Two-panel axial: CT | PSMA PET, 18F tracer. Acquired on Siemens Biograph mCT Flow 20. PET matrix 200×200, 4.1 mm in-plane voxel size.
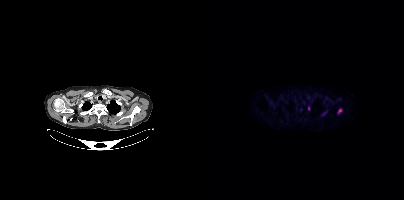
Coordinates are pixels of the whole 404×200 image, on the PET (right) panel. PSMA-avid tumor lesion bounding boxes (x0, y0)-(x1, y1): (338, 109)-(342, 113) / (321, 111)-(326, 115). Small PSMA-avid focus (2 to 4 PET voxels across) near (center x, center y): (308, 108).